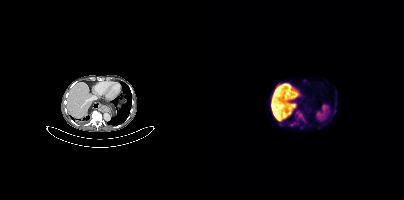
{"modality":"PSMA PET/CT","view":"axial","tracer":"18F-PSMA","image_size":[404,200],"boxes_on":"pet_panel","coord_format":"x0,y0,x1,y1","lesion_bboxes":[[296,111,304,120],[290,122,295,125]]}